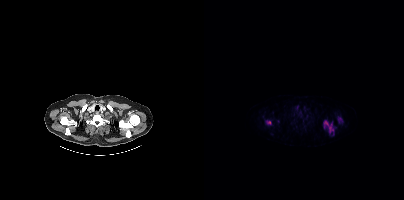
- Two-panel axial: CT | PSMA PET, [18F]PSMA-1007 tracer
- slice 447 of 508
Findings: Coordinates are pixels of the whole 404×200 image, on the PET (right) panel. PSMA-avid tumor lesion bounding boxes (x0, y0)-(x1, y1): (324, 120)-(333, 133); (338, 118)-(342, 122). Small PSMA-avid focus (2 to 4 PET voxels across) near (center x, center y): (269, 122).